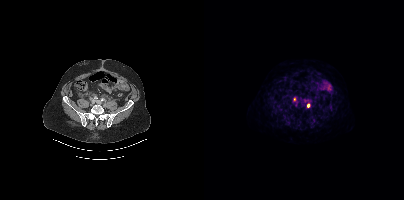
Paired axial CT (left) and PSMA PET (right), 18F tracer. Acquired on Siemens Biograph mCT Flow 20. PET matrix 200×200, 4.1 mm in-plane voxel size. Coordinates are pixels of the whole 404×200 image, on the PET (right) panel. PSMA-avid tumor lesion bounding box (x0, y0)-(x1, y1): (293, 97)-(296, 101). Small PSMA-avid focus (2 to 4 PET voxels across) near (center x, center y): (308, 105).